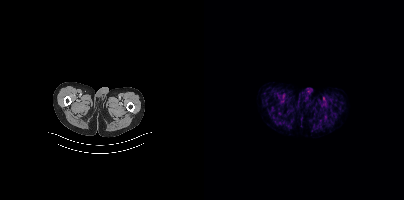
Technique: Two-panel axial: CT | PSMA PET, [18F]PSMA-1007 tracer. PET matrix 200×200, 4.1 mm in-plane voxel size.
Findings: Negative for PSMA-avid disease on this slice.